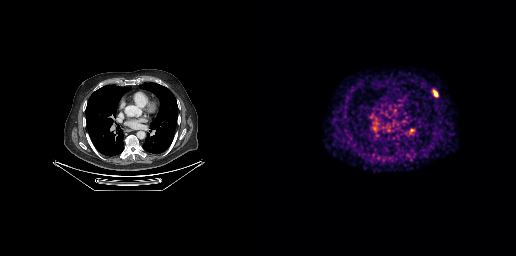
Coordinates are pixels of the whole 516×256 image, on the PET (right) panel. Small PSMA-avid focus (2 to 4 PET voxels across) near (center x, center y): (435, 93).
modality: PSMA PET/CT | tracer: 68Ga | view: axial | PET matrix: 256×256